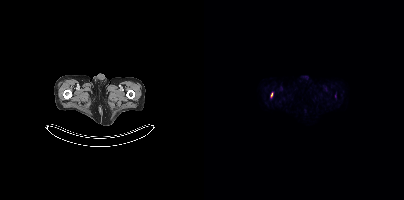
Coordinates are pixels of the whole 404×200 image, on the PET (right) panel. Small PSMA-avid focus (2 to 4 PET voxels across) near (center x, center y): (271, 94). Two-panel axial: CT | PSMA PET, [18F]PSMA-1007 tracer. Slice 472 of 963. PET matrix 200×200, 4.1 mm in-plane voxel size.